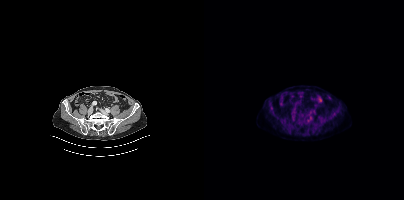
{"modality":"PSMA PET/CT","view":"axial","tracer":"18F-PSMA","image_size":[404,200],"boxes_on":"pet_panel","coord_format":"x0,y0,x1,y1","lesion_bboxes":[],"small_foci_centers":[[310,118]]}